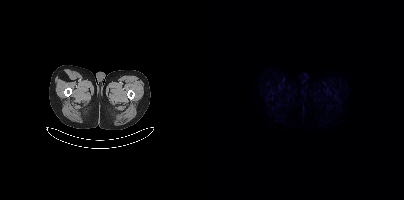
No PSMA-avid tumor lesions on this slice.
modality: PSMA PET/CT | tracer: 18F-PSMA | view: axial